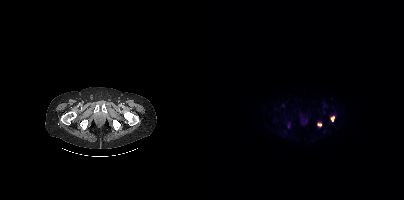
Coordinates are pixels of the whole 404×200 image, on the PET (right) panel. PSMA-avid tumor lesion bounding boxes:
| # | x0 | y0 | x1 | y1 |
|---|---|---|---|---|
| 1 | 330 | 116 | 334 | 121 |
| 2 | 317 | 123 | 321 | 126 |
Left: CT. Right: PSMA PET, same axial level, 18F-PSMA tracer.